Two-panel axial: CT | PSMA PET, 68Ga-PSMA tracer. Slice position z = -1256 mm. PET matrix 168×168, 4.1 mm in-plane voxel size.
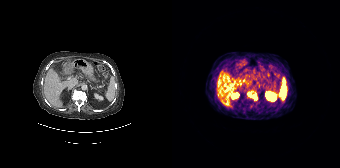
Coordinates are pixels of the whole 340×168 image, on the PET (right) panel. PSMA-avid tumor lesion bounding boxes:
| # | x0 | y0 | x1 | y1 |
|---|---|---|---|---|
| 1 | 247 | 92 | 257 | 100 |